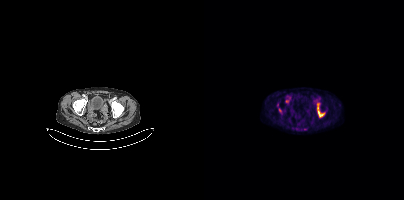
Two-panel axial: CT | PSMA PET, [18F]PSMA-1007 tracer. Acquired on Siemens Biograph mCT Flow 20.
Coordinates are pixels of the whole 404×200 image, on the PET (right) panel. PSMA-avid tumor lesion bounding boxes:
| # | x0 | y0 | x1 | y1 |
|---|---|---|---|---|
| 1 | 317 | 103 | 324 | 117 |
Small PSMA-avid focus (2 to 4 PET voxels across) near (center x, center y): (279, 110).